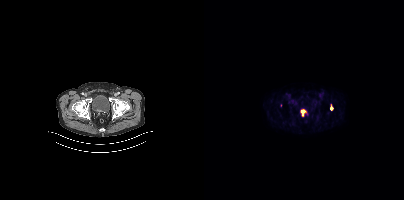
{"modality":"PSMA PET/CT","view":"axial","tracer":"[18F]PSMA-1007","image_size":[404,200],"boxes_on":"pet_panel","coord_format":"x0,y0,x1,y1","partial":true,"lesion_bboxes":[],"small_foci_centers":[[331,108]]}